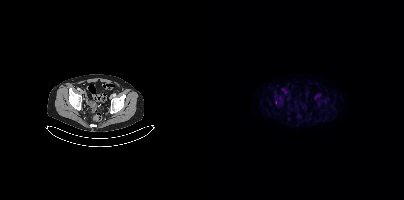
{"modality":"PSMA PET/CT","view":"axial","tracer":"18F-PSMA","image_size":[404,200],"boxes_on":"pet_panel","coord_format":"x0,y0,x1,y1","lesion_bboxes":[],"small_foci_centers":[[275,102]]}